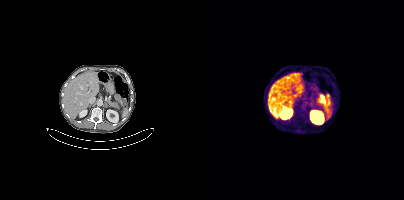
{"modality":"PSMA PET/CT","view":"axial","tracer":"[68Ga]Ga-PSMA-11","image_size":[404,200],"boxes_on":"pet_panel","coord_format":"x0,y0,x1,y1","psma_avid_lesions":false}